Paired axial CT (left) and PSMA PET (right), 18F tracer. PET matrix 200×200, 4.1 mm in-plane voxel size.
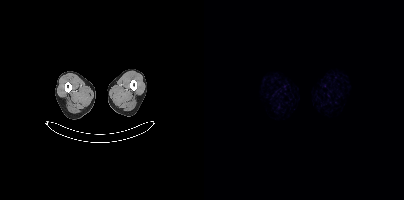
No tumor lesions annotated on this slice.